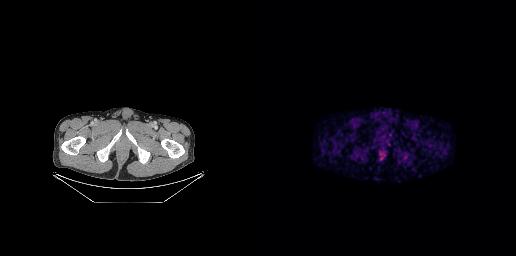
Left: CT. Right: PSMA PET, same axial level, 18F tracer. Acquired on GE Discovery 690. Negative for PSMA-avid disease on this slice.